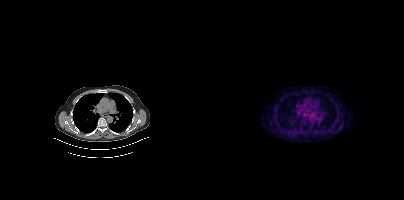
Paired axial CT (left) and PSMA PET (right), [68Ga]Ga-PSMA-11 tracer. Slice 280 of 409. Negative for PSMA-avid disease on this slice.